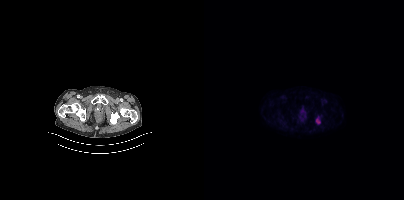
Findings: Coordinates are pixels of the whole 404×200 image, on the PET (right) panel. PSMA-avid tumor lesion bounding box (x0, y0)-(x1, y1): (316, 117)-(320, 123).
Technique: Two-panel axial: CT | PSMA PET, 18F-PSMA tracer. acquired on Siemens Biograph mCT Flow 20. PET matrix 200×200, 4.1 mm in-plane voxel size.